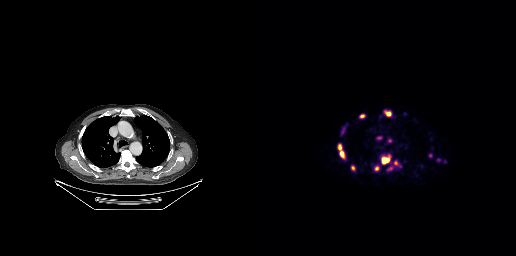
{"image_size":[516,256],"boxes_on":"pet_panel","coord_format":"x0,y0,x1,y1","lesion_bboxes":[[385,111,391,116],[340,151,344,157],[351,165,355,170],[383,158,388,162],[338,145,341,149],[377,137,381,139]],"small_foci_centers":[[438,159],[396,163],[390,140],[376,168],[361,116]],"modality":"PSMA PET/CT","view":"axial","tracer":"[68Ga]Ga-PSMA-11"}